Technique: Left: CT. Right: PSMA PET, same axial level, [18F]PSMA-1007 tracer. PET matrix 200×200, 4.1 mm in-plane voxel size.
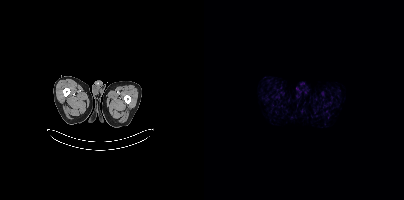
Findings: No PSMA-avid tumor lesions on this slice.